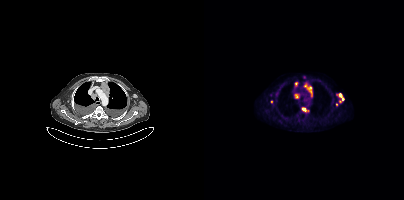
Coordinates are pixels of the whole 404×200 image, on the PET (right) panel. PSMA-avid tumor lesion bounding boxes (x0, y0)-(x1, y1): (304, 84)-(312, 96) | (336, 93)-(344, 100) | (302, 107)-(308, 111) | (295, 94)-(298, 98). Small PSMA-avid foci (2 to 4 PET voxels across) near (center x, center y): (271, 101) | (296, 83) | (339, 101) | (336, 104).